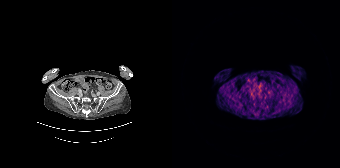
Paired axial CT (left) and PSMA PET (right), [68Ga]Ga-PSMA-11 tracer. Negative for PSMA-avid disease on this slice.